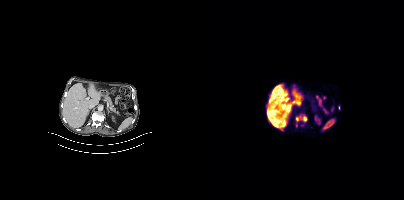
Coordinates are pixels of the whole 404×200 image, on the PET (right) panel. (showing 2 of 4 foci) PSMA-avid tumor lesion bounding boxes (x1, y1, x2, y2): x1=300 y1=116 x2=307 y2=121; x1=296 y1=117 x2=298 y2=121.